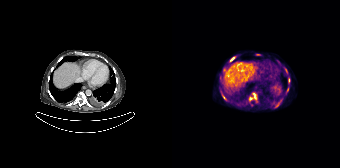
{"modality":"PSMA PET/CT","view":"axial","tracer":"68Ga-PSMA","image_size":[340,168],"boxes_on":"pet_panel","coord_format":"x0,y0,x1,y1","partial":true,"lesion_bboxes":[[249,92,257,102],[229,57,235,62]],"small_foci_centers":[[224,69],[224,97],[280,102],[287,89]]}